Paired axial CT (left) and PSMA PET (right), [18F]PSMA-1007 tracer. Acquired on Siemens Biograph mCT Flow 20.
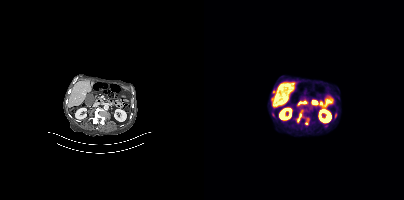
Coordinates are pixels of the whole 404×200 image, on the PET (right) panel. PSMA-avid tumor lesion bounding boxes (x0, y0)-(x1, y1): (295, 118)-(308, 125) | (335, 113)-(336, 117). Small PSMA-avid focus (2 to 4 PET voxels across) near (center x, center y): (273, 91).